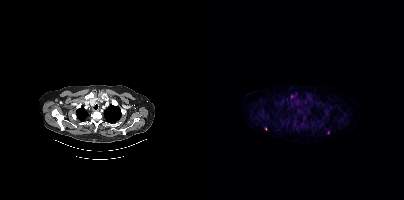
- Paired axial CT (left) and PSMA PET (right), 18F-PSMA tracer
- acquired on Siemens Biograph mCT Flow 20
- slice position z = -365 mm
Findings: Coordinates are pixels of the whole 404×200 image, on the PET (right) panel. PSMA-avid tumor lesion bounding box (x0, y0)-(x1, y1): (327, 130)-(329, 134). Small PSMA-avid focus (2 to 4 PET voxels across) near (center x, center y): (265, 129).